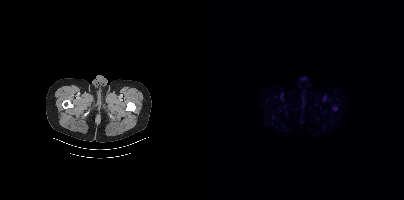
Findings: Coordinates are pixels of the whole 404×200 image, on the PET (right) panel. Small PSMA-avid focus (2 to 4 PET voxels across) near (center x, center y): (335, 109).
- Left: CT. Right: PSMA PET, same axial level, 18F tracer
- PET matrix 200×200, 4.1 mm in-plane voxel size